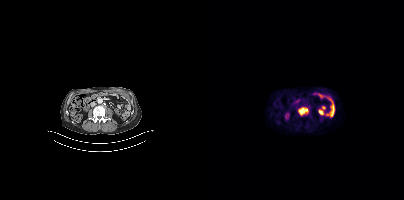
{"image_size":[404,200],"boxes_on":"pet_panel","coord_format":"x0,y0,x1,y1","lesion_bboxes":[[298,107,308,115]],"modality":"PSMA PET/CT","view":"axial","tracer":"18F-PSMA"}